- Paired axial CT (left) and PSMA PET (right), 18F-PSMA tracer
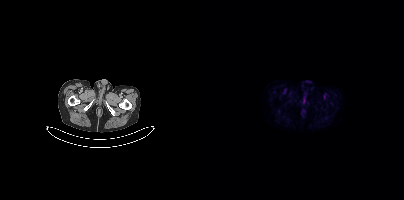
Findings: No tumor lesions annotated on this slice.